Left: CT. Right: PSMA PET, same axial level, [68Ga]Ga-PSMA-11 tracer. Acquired on GE Discovery 690. Slice 184 of 263. PET matrix 256×256, 2.7 mm in-plane voxel size.
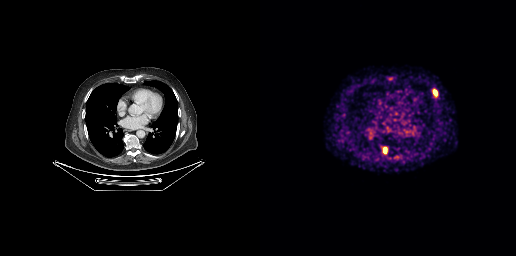
Coordinates are pixels of the whole 516×256 image, on the PET (right) panel. PSMA-avid tumor lesion bounding boxes (x0,y0,x1,y1): [433,90,437,95] [383,147,386,153].